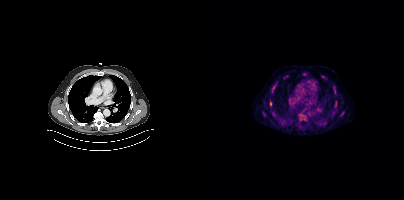
- Left: CT. Right: PSMA PET, same axial level, 18F-PSMA tracer
- acquired on Siemens Biograph mCT Flow 20
Findings: Coordinates are pixels of the whole 404×200 image, on the PET (right) panel. (showing 5 of 6 foci) PSMA-avid tumor lesion bounding box (x0, y0)-(x1, y1): (270, 101)-(272, 106). Small PSMA-avid foci (2 to 4 PET voxels across) near (center x, center y): (284, 78); (275, 85); (334, 92); (335, 105).